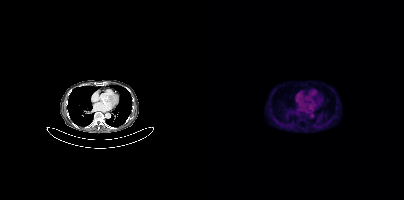
This slice has no annotated PSMA-avid lesion.